Left: CT. Right: PSMA PET, same axial level, 18F tracer. Slice position z = -199 mm.
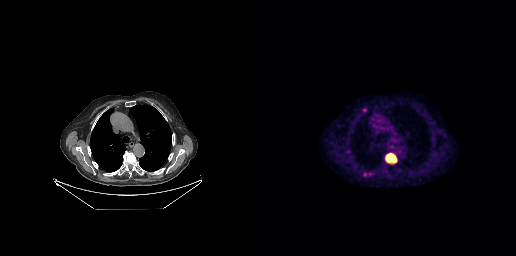
Coordinates are pixels of the whole 516×256 image, on the PET (right) panel. (showing 1 of 2 foci) PSMA-avid tumor lesion bounding box (x0, y0)-(x1, y1): (385, 153)-(397, 163).